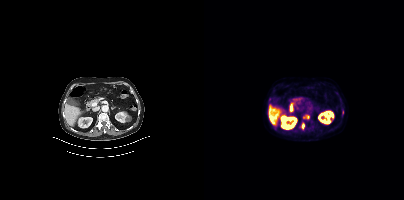
Technique: Left: CT. Right: PSMA PET, same axial level, 18F tracer. slice 202 of 407.
Findings: Coordinates are pixels of the whole 404×200 image, on the PET (right) panel. PSMA-avid tumor lesion bounding boxes (x0,y0,x1,y1): [303,115,309,119], [301,123,304,129]. Small PSMA-avid focus (2 to 4 PET voxels across) near (center x, center y): (342, 112).